- Left: CT. Right: PSMA PET, same axial level, 68Ga tracer
- acquired on GE Discovery 690
- PET matrix 256×256, 2.7 mm in-plane voxel size
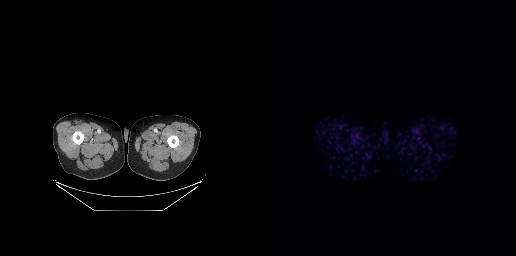
Findings: No tumor lesions annotated on this slice.